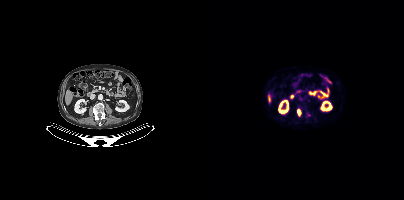
- Two-panel axial: CT | PSMA PET, 18F tracer
- slice position z = -737 mm
Findings: Coordinates are pixels of the whole 404×200 image, on the PET (right) panel. (showing 1 of 2 foci) PSMA-avid tumor lesion bounding box (x0, y0)-(x1, y1): (297, 109)-(300, 115).